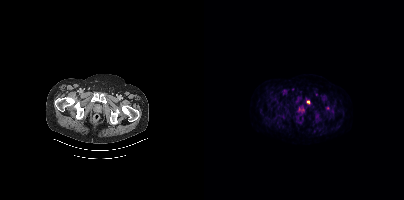
- Paired axial CT (left) and PSMA PET (right), 18F tracer
- PET matrix 200×200, 4.1 mm in-plane voxel size
Findings: Coordinates are pixels of the whole 404×200 image, on the PET (right) panel. (showing 1 of 2 foci) PSMA-avid tumor lesion bounding box (x1, y1, x2, y2): x1=306 y1=100 x2=310 y2=104.